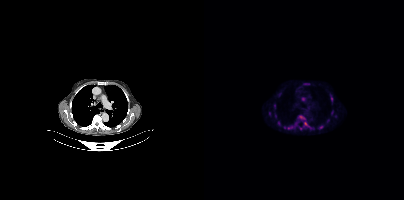
Technique: Paired axial CT (left) and PSMA PET (right), [18F]PSMA-1007 tracer. acquired on Siemens Biograph mCT Flow 20. slice position z = 384 mm. PET matrix 200×200, 4.1 mm in-plane voxel size.
Findings: Coordinates are pixels of the whole 404×200 image, on the PET (right) panel. (showing 12 of 13 foci) PSMA-avid tumor lesion bounding boxes (x0, y0)-(x1, y1): (299, 116)-(305, 119) | (304, 122)-(308, 126) | (288, 126)-(292, 129) | (330, 94)-(332, 98) | (274, 104)-(275, 108). Small PSMA-avid foci (2 to 4 PET voxels across) near (center x, center y): (303, 99) | (269, 113) | (275, 115) | (321, 127) | (278, 123) | (284, 127) | (300, 128).